Technique: Two-panel axial: CT | PSMA PET, 68Ga tracer. slice position z = -1092 mm. PET matrix 200×200, 4.1 mm in-plane voxel size.
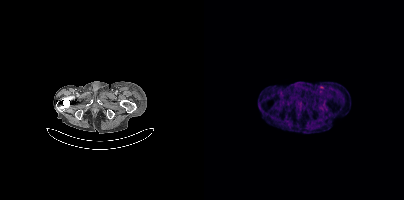
Findings: Only PSMA-avid lesion pieces thinner than 2 PET voxels on this slice (not listed).